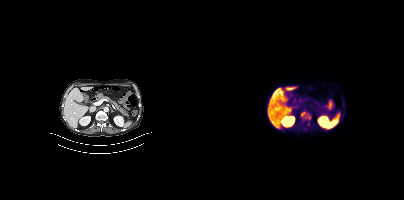
{"modality":"PSMA PET/CT","view":"axial","tracer":"18F","image_size":[404,200],"boxes_on":"pet_panel","coord_format":"x0,y0,x1,y1","partial":true,"lesion_bboxes":[[301,112,309,118]]}